Technique: Paired axial CT (left) and PSMA PET (right), 18F tracer. PET matrix 256×256, 2.7 mm in-plane voxel size.
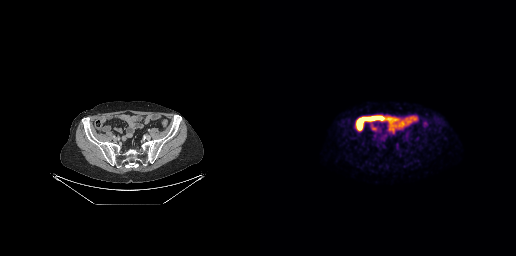
Findings: No tumor lesions annotated on this slice.